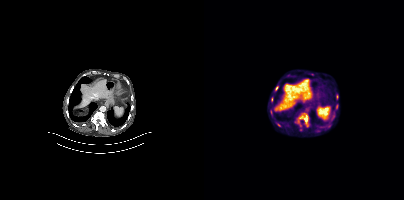
Technique: Paired axial CT (left) and PSMA PET (right), [18F]PSMA-1007 tracer. slice position z = -1222 mm. PET matrix 200×200, 4.1 mm in-plane voxel size.
Findings: Coordinates are pixels of the whole 404×200 image, on the PET (right) panel. (showing 1 of 2 foci) PSMA-avid tumor lesion bounding box (x0,y0,x1,y1): [298,114,306,124].